Left: CT. Right: PSMA PET, same axial level, 18F-PSMA tracer. Acquired on Siemens Biograph mCT Flow 20. Slice position z = -572 mm.
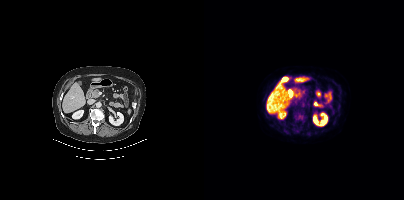
This slice has no annotated PSMA-avid lesion.